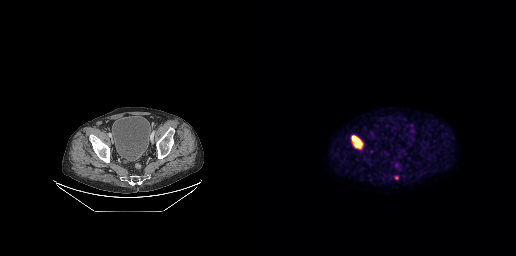
Coordinates are pixels of the whole 516×256 image, on the PET (right) panel. PSMA-avid tumor lesion bounding box (x0, y0)-(x1, y1): (352, 136)-(362, 148). Small PSMA-avid focus (2 to 4 PET voxels across) near (center x, center y): (396, 177).